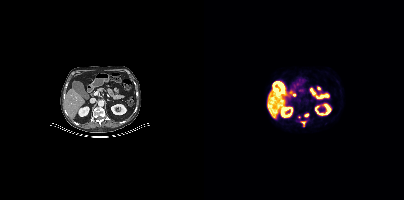
Coordinates are pixels of the whole 404×200 image, on the PET (right) panel. PSMA-avid tumor lesion bounding box (x1, y1, x2, y2): x1=301 y1=121 x2=305 y2=126. Small PSMA-avid focus (2 to 4 PET voxels across) near (center x, center y): (306, 115).
modality: PSMA PET/CT | tracer: [18F]PSMA-1007 | view: axial